Paired axial CT (left) and PSMA PET (right), [18F]PSMA-1007 tracer. Slice 83 of 433.
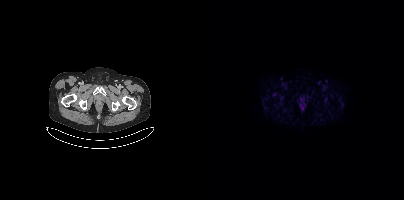
Negative for PSMA-avid disease on this slice.